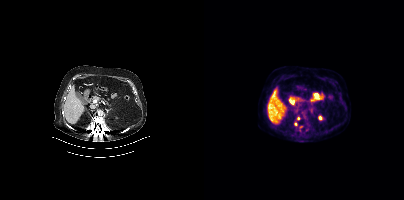
Technique: Paired axial CT (left) and PSMA PET (right), [18F]PSMA-1007 tracer. acquired on Siemens Biograph mCT Flow 20. slice 235 of 438. PET matrix 200×200, 4.1 mm in-plane voxel size.
Findings: Coordinates are pixels of the whole 404×200 image, on the PET (right) panel. Small PSMA-avid foci (2 to 4 PET voxels across) near (center x, center y): (295, 124) (299, 117).